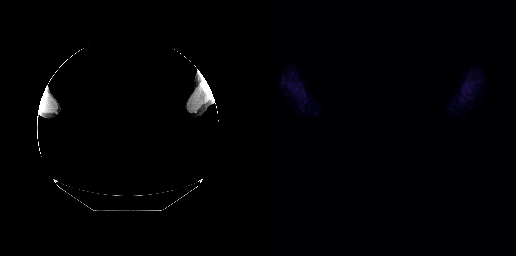
{"modality":"PSMA PET/CT","view":"axial","tracer":"18F","image_size":[516,256],"boxes_on":"pet_panel","coord_format":"x0,y0,x1,y1","psma_avid_lesions":false,"redaction":"rectangular block over head set to black"}